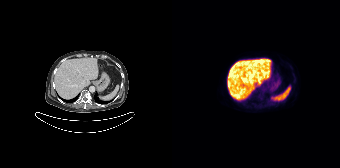
Technique: Two-panel axial: CT | PSMA PET, 18F tracer.
Findings: This slice has no annotated PSMA-avid lesion.